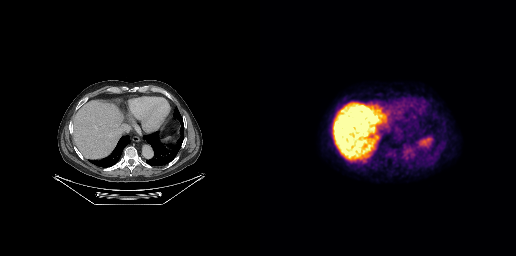
Two-panel axial: CT | PSMA PET, 18F tracer. Slice 170 of 263. No tumor lesions annotated on this slice.